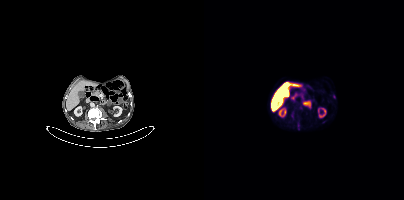
modality: PSMA PET/CT | tracer: 18F-PSMA | view: axial | PET matrix: 200×200
Coordinates are pixels of the whole 404×200 image, on the PET (right) panel. Small PSMA-avid focus (2 to 4 PET voxels across) near (center x, center y): (334, 97).